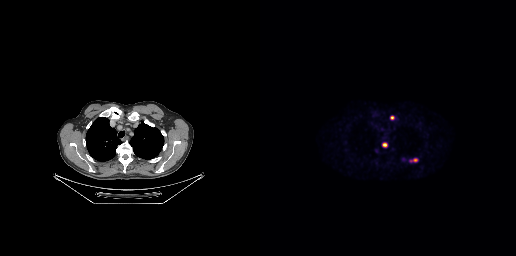
Findings: Coordinates are pixels of the whole 516×256 image, on the PET (right) panel. PSMA-avid tumor lesion bounding boxes (x0, y0)-(x1, y1): (382, 142)-(387, 147) / (410, 158)-(417, 161) / (390, 116)-(394, 119).
Technique: Two-panel axial: CT | PSMA PET, 18F tracer. slice position z = -163 mm.